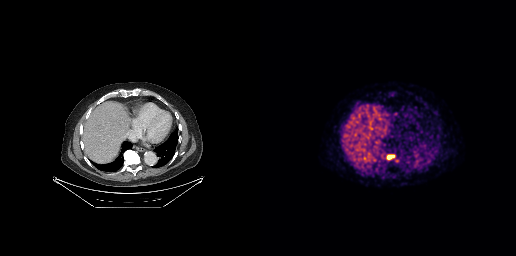
modality: PSMA PET/CT | tracer: 68Ga | view: axial
Coordinates are pixels of the whole 516×256 image, on the PET (right) panel. PSMA-avid tumor lesion bounding box (x1, y1, x2, y2): x1=387 y1=155 x2=394 y2=159.